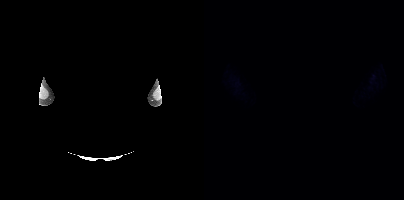
De-identified by setting a box covering the face to black before release.
This slice has no annotated PSMA-avid lesion.